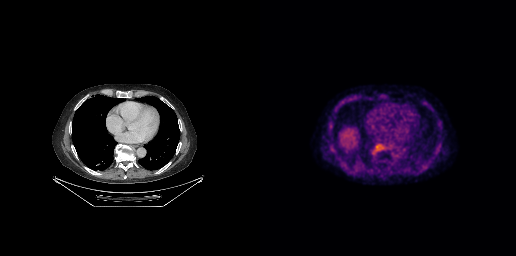
- Two-panel axial: CT | PSMA PET, 18F tracer
- slice position z = -490 mm
Findings: No PSMA-avid tumor lesions on this slice.